- Left: CT. Right: PSMA PET, same axial level, 18F tracer
- acquired on Siemens Biograph mCT Flow 20
- PET matrix 200×200, 4.1 mm in-plane voxel size
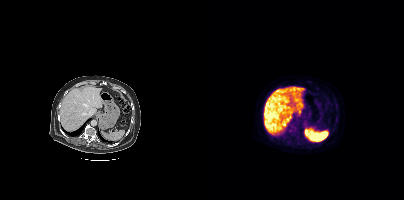
Findings: Negative for PSMA-avid disease on this slice.